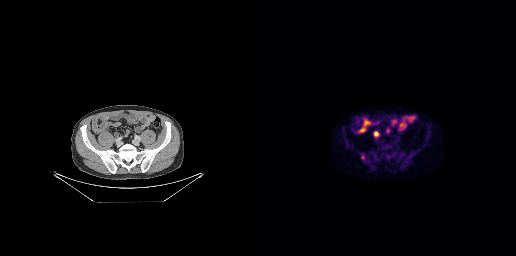
Coordinates are pixels of the whole 516×256 image, on the PET (right) panel. PSMA-avid tumor lesion bounding box (x0, y0)-(x1, y1): (361, 155)-(364, 159).